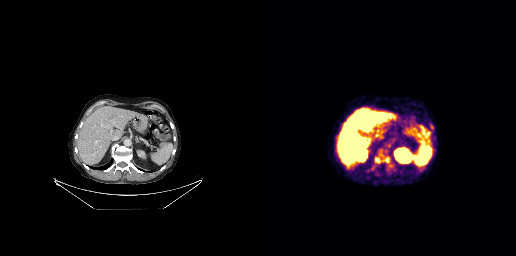
Coordinates are pixels of the whole 516×256 image, on the PET (right) panel. PSMA-avid tumor lesion bounding boxes (x0, y0)-(x1, y1): (375, 158)-(380, 162) | (384, 157)-(388, 162).